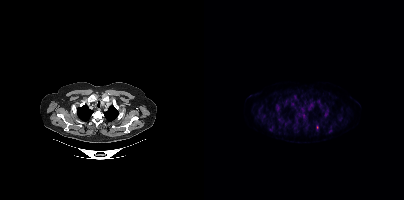
- Two-panel axial: CT | PSMA PET, 18F tracer
Findings: Coordinates are pixels of the whole 404×200 image, on the PET (right) panel. PSMA-avid tumor lesion bounding boxes (x1, y1, x2, y2): x1=299 y1=112 x2=305 y2=118 | x1=285 y1=97 x2=288 y2=105 | x1=324 y1=108 x2=328 y2=115 | x1=276 y1=107 x2=280 y2=111. Small PSMA-avid foci (2 to 4 PET voxels across) near (center x, center y): (279, 119) | (317, 127) | (321, 107) | (329, 129) | (271, 130) | (296, 98) | (304, 95) | (319, 100) | (322, 117) | (320, 123) | (311, 98).